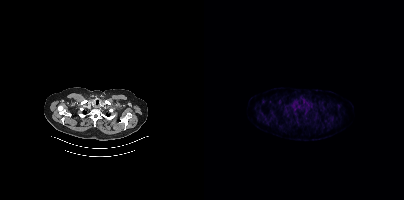
{"modality":"PSMA PET/CT","view":"axial","tracer":"18F-PSMA","image_size":[404,200],"boxes_on":"pet_panel","coord_format":"x0,y0,x1,y1","psma_avid_lesions":false}